- Left: CT. Right: PSMA PET, same axial level, 68Ga-PSMA tracer
- slice position z = -240 mm
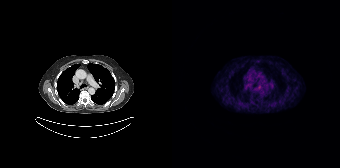
Findings: No tumor lesions annotated on this slice.